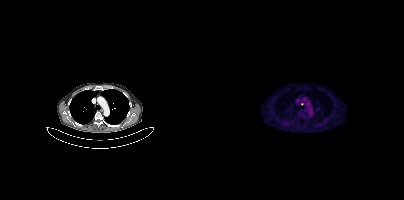
Coordinates are pixels of the whole 404×200 image, on the PET (right) panel. Small PSMA-avid focus (2 to 4 PET voxels across) near (center x, center y): (302, 104).